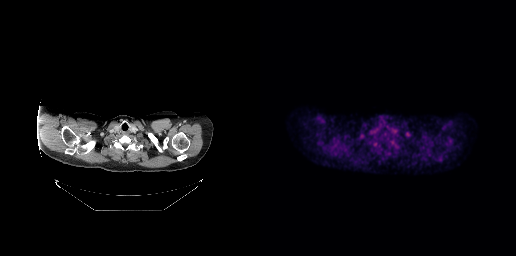
{"modality":"PSMA PET/CT","view":"axial","tracer":"18F","image_size":[516,256],"boxes_on":"pet_panel","coord_format":"x0,y0,x1,y1","psma_avid_lesions":false}